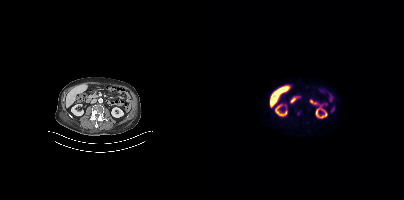
Coordinates are pixels of the whole 404×200 image, on the PET (right) panel. Small PSMA-avid focus (2 to 4 PET voxels across) near (center x, center y): (298, 113).